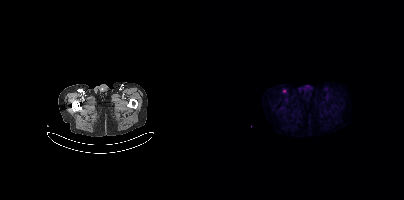
modality: PSMA PET/CT | tracer: 18F | view: axial
Coordinates are pixels of the whole 404×200 image, on the PET (right) panel. Small PSMA-avid focus (2 to 4 PET voxels across) near (center x, center y): (284, 90).